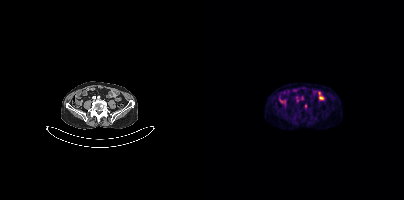
Left: CT. Right: PSMA PET, same axial level, 18F tracer. Slice position z = -1520 mm. Coordinates are pixels of the whole 404×200 image, on the PET (right) panel. Small PSMA-avid focus (2 to 4 PET voxels across) near (center x, center y): (305, 105).